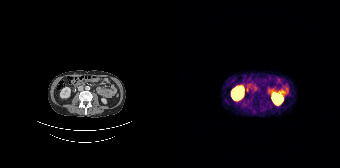
Only PSMA-avid lesion pieces thinner than 2 PET voxels on this slice (not listed).